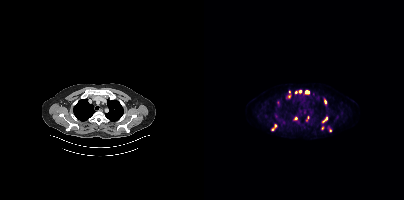
Coordinates are pixels of the whole 404×200 image, on the PET (right) panel. (showing 10 of 11 foci) PSMA-avid tumor lesion bounding boxes (x0, y0)-(x1, y1): (322, 117)-(327, 122); (305, 90)-(309, 93); (324, 99)-(326, 104). Small PSMA-avid foci (2 to 4 PET voxels across) near (center x, center y): (300, 91); (296, 92); (296, 118); (275, 125); (322, 128); (272, 129); (289, 91).